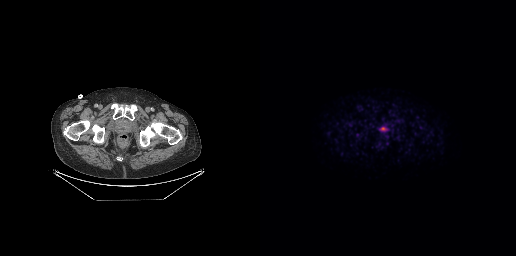
This slice has no annotated PSMA-avid lesion.
modality: PSMA PET/CT | tracer: 18F | view: axial